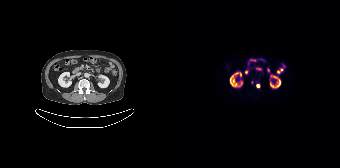
Coordinates are pixels of the whole 340×168 image, on the PET (right) panel. (showing 1 of 2 foci) Small PSMA-avid focus (2 to 4 PET voxels across) near (center x, center y): (257, 85). Left: CT. Right: PSMA PET, same axial level, 18F tracer. Slice 69 of 165.